Technique: Two-panel axial: CT | PSMA PET, [18F]PSMA-1007 tracer. PET matrix 200×200, 4.1 mm in-plane voxel size.
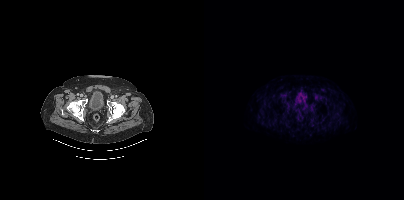
Findings: Coordinates are pixels of the whole 404×200 image, on the PET (right) panel. Small PSMA-avid focus (2 to 4 PET voxels across) near (center x, center y): (322, 89).